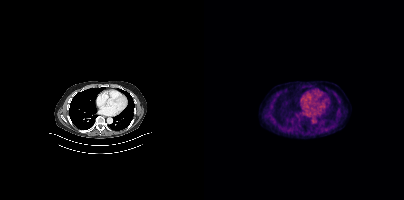
Coordinates are pixels of the whole 404×200 image, on the PET (right) panel. Small PSMA-avid focus (2 to 4 PET voxels across) near (center x, center y): (325, 130).
modality: PSMA PET/CT | tracer: 18F | view: axial